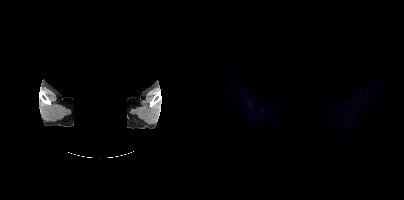
No PSMA-avid tumor lesions on this slice. Left: CT. Right: PSMA PET, same axial level, [18F]PSMA-1007 tracer. Acquired on Siemens Biograph mCT Flow 20. PET matrix 200×200, 4.1 mm in-plane voxel size. Face de-identified by blanking a block of the head.